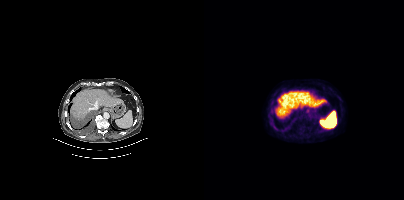
Findings: Coordinates are pixels of the whole 404×200 image, on the PET (right) panel. PSMA-avid tumor lesion bounding boxes (x1, y1, x2, y2): x1=273 y1=125 x2=277 y2=130 / x1=283 y1=127 x2=288 y2=130.
- Paired axial CT (left) and PSMA PET (right), [18F]PSMA-1007 tracer
- acquired on Siemens Biograph mCT Flow 20
- PET matrix 200×200, 4.1 mm in-plane voxel size